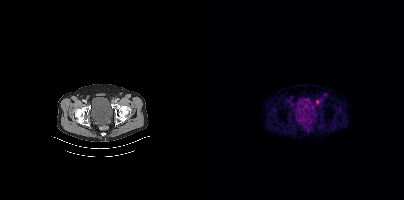
Coordinates are pixels of the whole 404×200 image, on the PET (right) panel. Small PSMA-avid focus (2 to 4 PET voxels across) near (center x, center y): (317, 101).